Paired axial CT (left) and PSMA PET (right), 18F tracer. Slice position z = -625 mm.
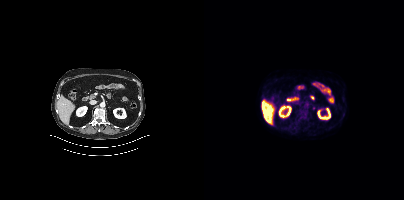
This slice has no annotated PSMA-avid lesion.